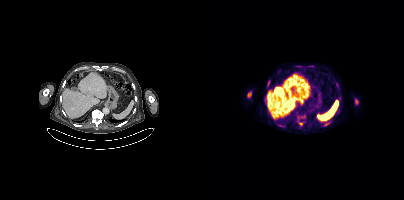
{"modality":"PSMA PET/CT","view":"axial","tracer":"18F","image_size":[404,200],"boxes_on":"pet_panel","coord_format":"x0,y0,x1,y1","lesion_bboxes":[[247,92,251,97],[298,122,303,126],[355,99,358,104]]}